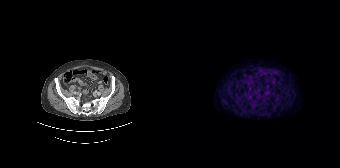
{"modality":"PSMA PET/CT","view":"axial","tracer":"[68Ga]Ga-PSMA-11","image_size":[340,168],"boxes_on":"pet_panel","coord_format":"x0,y0,x1,y1","psma_avid_lesions":false}